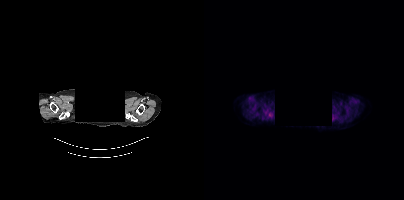
Facial anatomy redacted by setting a rectangular region of the head to black. Left: CT. Right: PSMA PET, same axial level, 18F tracer. No PSMA-avid tumor lesions on this slice.